- Two-panel axial: CT | PSMA PET, 18F-PSMA tracer
- slice position z = 90 mm
- PET matrix 200×200, 4.1 mm in-plane voxel size
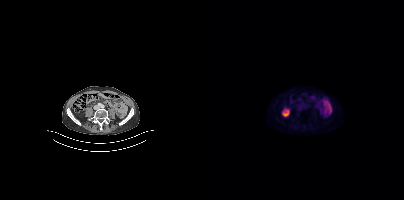
Findings: No PSMA-avid tumor lesions on this slice.